Two-panel axial: CT | PSMA PET, 18F tracer. Slice 166 of 417. PET matrix 200×200, 4.1 mm in-plane voxel size.
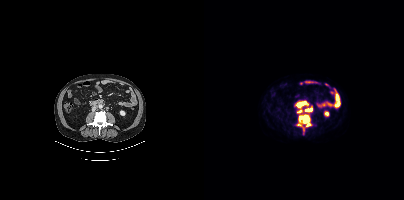
Coordinates are pixels of the whole 404×200 image, on the PET (right) panel. PSMA-avid tumor lesion bounding boxes:
| # | x0 | y0 | x1 | y1 |
|---|---|---|---|---|
| 1 | 296 | 100 | 312 | 130 |